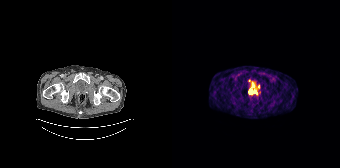
modality: PSMA PET/CT | tracer: 68Ga | view: axial
Coordinates are pixels of the whole 340×168 image, on the PET (right) panel. PSMA-avid tumor lesion bounding box (x1, y1, x2, y2): x1=248 y1=89 x2=257 y2=94. Small PSMA-avid foci (2 to 4 PET voxels across) near (center x, center y): (258, 86) / (250, 81).